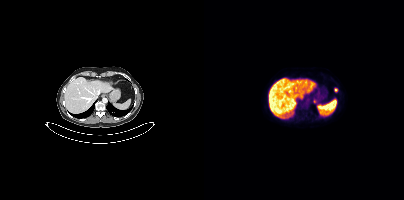
{"modality":"PSMA PET/CT","view":"axial","tracer":"18F-PSMA","image_size":[404,200],"boxes_on":"pet_panel","coord_format":"x0,y0,x1,y1","lesion_bboxes":[[313,99,317,103]],"small_foci_centers":[[335,89]]}